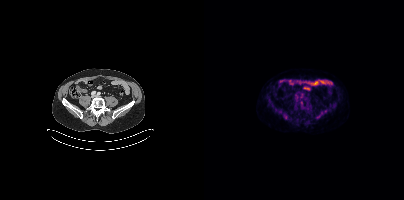
{"modality":"PSMA PET/CT","view":"axial","tracer":"18F-PSMA","image_size":[404,200],"boxes_on":"pet_panel","coord_format":"x0,y0,x1,y1","psma_avid_lesions":false}